Technique: Paired axial CT (left) and PSMA PET (right), 18F tracer. slice 256 of 299.
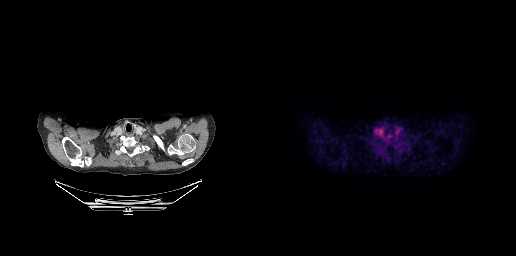
Findings: No tumor lesions annotated on this slice.